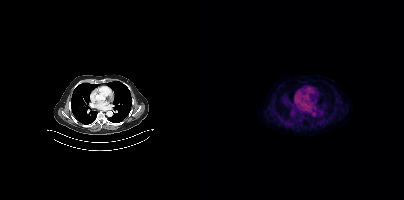
Findings: No tumor lesions annotated on this slice.
Technique: Paired axial CT (left) and PSMA PET (right), 18F-PSMA tracer. slice 265 of 393. PET matrix 200×200, 4.1 mm in-plane voxel size.